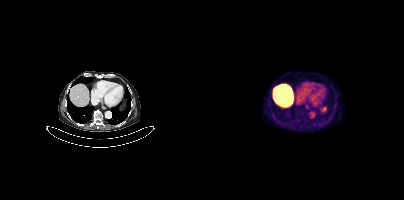
Two-panel axial: CT | PSMA PET, 18F-PSMA tracer. No PSMA-avid tumor lesions on this slice.